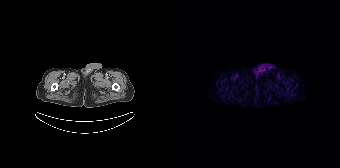
Negative for PSMA-avid disease on this slice. Left: CT. Right: PSMA PET, same axial level, 68Ga tracer. Acquired on Siemens Biograph 64-4R TruePoint. Slice 30 of 195. PET matrix 168×168, 4.1 mm in-plane voxel size.